Left: CT. Right: PSMA PET, same axial level, 18F-PSMA tracer. Acquired on Siemens Biograph 64-4R TruePoint.
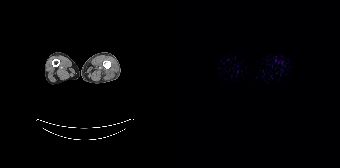
No PSMA-avid tumor lesions on this slice.